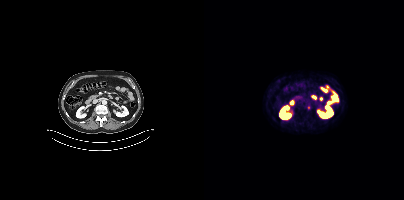
{"modality":"PSMA PET/CT","view":"axial","tracer":"68Ga-PSMA","image_size":[404,200],"boxes_on":"pet_panel","coord_format":"x0,y0,x1,y1","lesion_bboxes":[],"small_foci_centers":[[308,107]]}